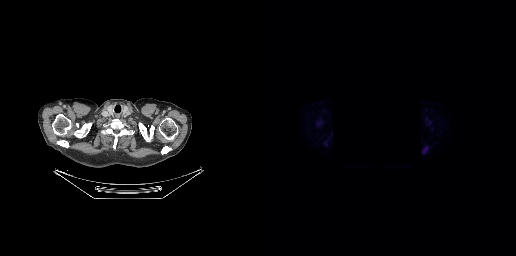
modality: PSMA PET/CT | tracer: 18F | view: axial | PET matrix: 256×256 | redaction: privacy mask (black rectangle)
Coordinates are pixels of the whole 516×256 image, on the PET (right) panel. PSMA-avid tumor lesion bounding box (x0,y0,x1,y1): [424,147,427,152].